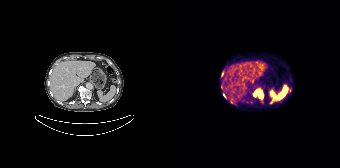
Coordinates are pixels of the whole 340×168 image, on the PET (right) panel. (showing 5 of 7 foci) PSMA-avid tumor lesion bounding boxes (x0,y0,x1,y1): [254,91,262,97], [287,90,291,93]. Small PSMA-avid foci (2 to 4 PET voxels across) near (center x, center y): (224, 95), (271, 103), (221, 87).